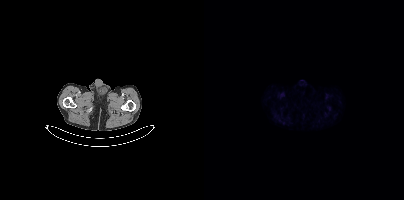
No tumor lesions annotated on this slice.